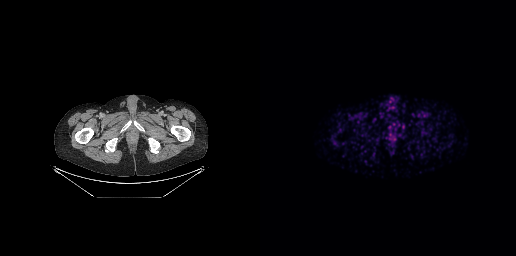
modality: PSMA PET/CT | tracer: 68Ga-PSMA | view: axial
No tumor lesions annotated on this slice.